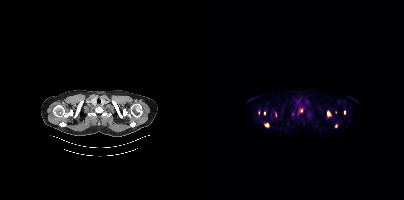
- Left: CT. Right: PSMA PET, same axial level, 18F-PSMA tracer
- acquired on Siemens Biograph mCT Flow 20
Findings: Coordinates are pixels of the whole 404×200 image, on the PET (right) panel. (showing 6 of 9 foci) PSMA-avid tumor lesion bounding box (x1, y1, x2, y2): x1=327 y1=110 x2=331 y2=116. Small PSMA-avid foci (2 to 4 PET voxels across) near (center x, center y): (266, 124) | (344, 112) | (264, 113) | (301, 110) | (335, 126).